Left: CT. Right: PSMA PET, same axial level, 18F tracer.
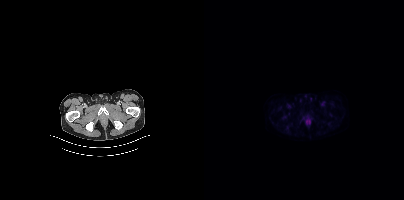
No PSMA-avid tumor lesions on this slice.